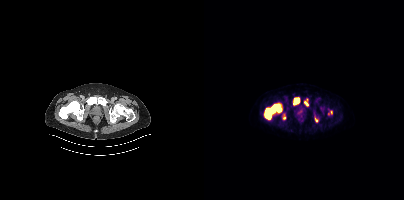
Coordinates are pixels of the whole 404×200 image, on the PET (right) panel. (showing 5 of 7 foci) PSMA-avid tumor lesion bounding boxes (x0,y0,x1,y1): [265,104,281,119]; [294,98,299,104]; [304,101,308,105]; [283,115,285,119]. Small PSMA-avid focus (2 to 4 PET voxels across) near (center x, center y): (316, 120).